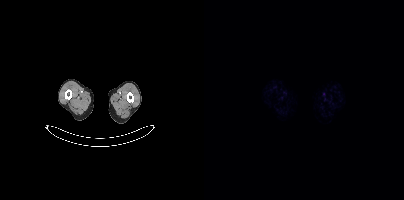
Left: CT. Right: PSMA PET, same axial level, [18F]PSMA-1007 tracer. Slice 7 of 409. PET matrix 200×200, 4.1 mm in-plane voxel size. No PSMA-avid tumor lesions on this slice.